- Two-panel axial: CT | PSMA PET, [68Ga]Ga-PSMA-11 tracer
- acquired on Siemens Biograph 64-4R TruePoint
- slice position z = -1440 mm
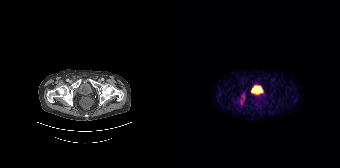
Findings: Negative for PSMA-avid disease on this slice.